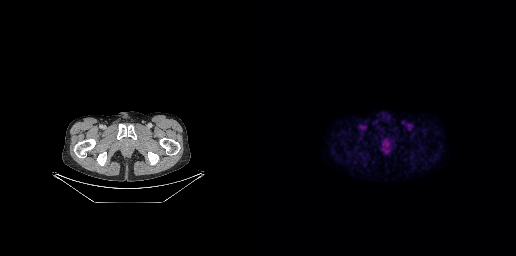
Left: CT. Right: PSMA PET, same axial level, [18F]PSMA-1007 tracer. Slice position z = -743 mm.
Coordinates are pixels of the whole 516×256 image, on the PET (right) panel. PSMA-avid tumor lesion bounding boxes:
| # | x0 | y0 | x1 | y1 |
|---|---|---|---|---|
| 1 | 382 | 140 | 390 | 154 |